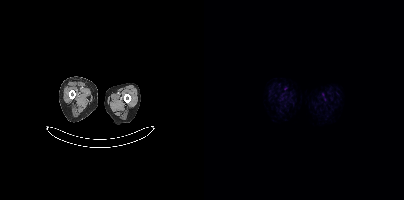
{"image_size":[404,200],"boxes_on":"pet_panel","coord_format":"x0,y0,x1,y1","psma_avid_lesions":false,"modality":"PSMA PET/CT","view":"axial","tracer":"18F-PSMA"}